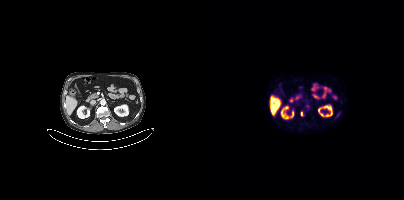
Coordinates are pixels of the whole 404×200 image, on the PET (right) panel. Small PSMA-avid foci (2 to 4 PET voxels across) near (center x, center y): (308, 106) / (303, 115) / (301, 112).